modality: PSMA PET/CT | tracer: 18F-PSMA | view: axial
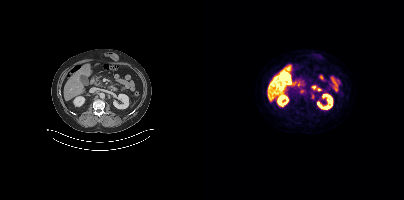
Coordinates are pixels of the whole 404×200 image, on the PET (right) panel. PSMA-avid tumor lesion bounding box (x1, y1, x2, y2): x1=311 y1=93 x2=314 y2=98.